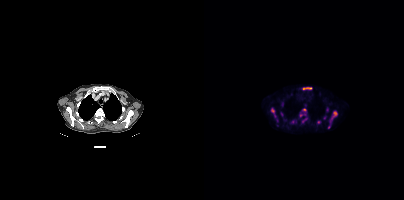
- Two-panel axial: CT | PSMA PET, 18F tracer
- acquired on Siemens Biograph mCT Flow 20
- slice position z = 440 mm
Findings: Coordinates are pixels of the whole 404×200 image, on the PET (right) panel. (showing 11 of 12 foci) PSMA-avid tumor lesion bounding boxes (x0, y0)-(x1, y1): (331, 111)-(336, 119); (302, 87)-(312, 89); (271, 108)-(275, 117); (302, 119)-(306, 122). Small PSMA-avid foci (2 to 4 PET voxels across) near (center x, center y): (301, 115); (318, 122); (327, 109); (304, 109); (281, 114); (292, 121); (328, 126).